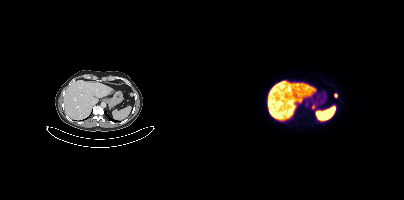
Findings: Coordinates are pixels of the whole 404×200 image, on the PET (right) panel. Small PSMA-avid foci (2 to 4 PET voxels across) near (center x, center y): (335, 95); (313, 106).
Technique: Two-panel axial: CT | PSMA PET, 18F tracer. acquired on Siemens Biograph mCT Flow 20.